Two-panel axial: CT | PSMA PET, 18F tracer. Acquired on Siemens Biograph mCT Flow 20. Slice 39 of 421. PET matrix 200×200, 4.1 mm in-plane voxel size.
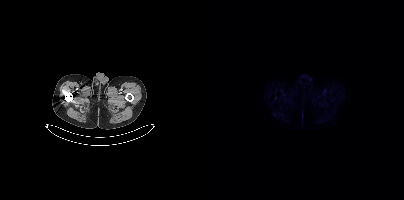
No tumor lesions annotated on this slice.